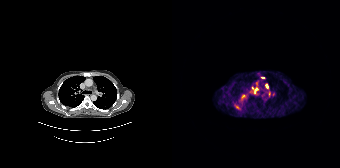
- Left: CT. Right: PSMA PET, same axial level, [68Ga]Ga-PSMA-11 tracer
- slice 144 of 195
Findings: Coordinates are pixels of the whole 340×168 image, on the PET (right) panel. (showing 5 of 7 foci) PSMA-avid tumor lesion bounding boxes (x0,y0,x1,y1): [252,87,258,93] [241,95,245,99] [266,84,268,88]. Small PSMA-avid foci (2 to 4 PET voxels across) near (center x, center y): (262, 77) (237, 107).